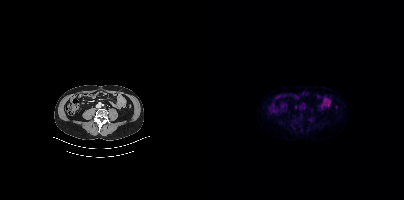
No PSMA-avid tumor lesions on this slice. Left: CT. Right: PSMA PET, same axial level, 68Ga tracer. Slice position z = -1348 mm. PET matrix 200×200, 4.1 mm in-plane voxel size.